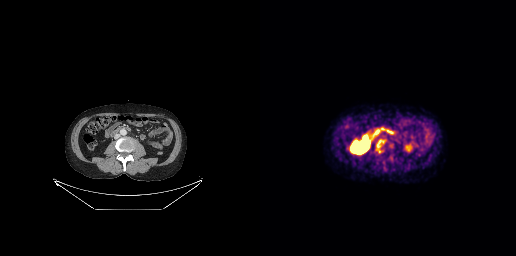
Coordinates are pixels of the whole 516×256 image, on the PET (right) panel. PSMA-avid tumor lesion bounding boxes:
| # | x0 | y0 | x1 | y1 |
|---|---|---|---|---|
| 1 | 376 | 139 | 384 | 152 |
Left: CT. Right: PSMA PET, same axial level, 18F tracer. Slice position z = -542 mm.